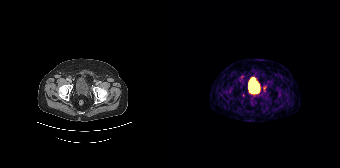
Coordinates are pixels of the whole 340×168 image, on the PET (right) panel. Small PSMA-avid focus (2 to 4 PET voxels across) near (center x, center y): (264, 87).